- Paired axial CT (left) and PSMA PET (right), [18F]PSMA-1007 tracer
- acquired on Siemens Biograph mCT Flow 20
- PET matrix 200×200, 4.1 mm in-plane voxel size
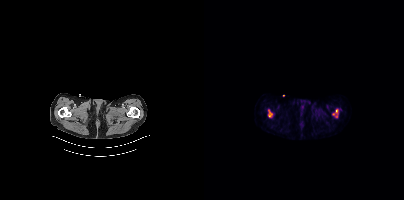
Findings: Coordinates are pixels of the whole 404×200 image, on the PET (right) panel. PSMA-avid tumor lesion bounding boxes (x0,y0,x1,y1): [332,109,338,117], [268,110,272,117].